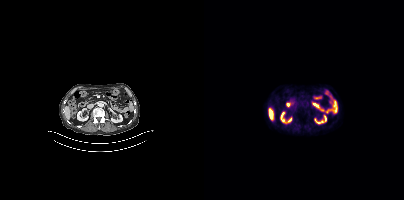
{"modality":"PSMA PET/CT","view":"axial","tracer":"[18F]PSMA-1007","image_size":[404,200],"boxes_on":"pet_panel","coord_format":"x0,y0,x1,y1","psma_avid_lesions":false}